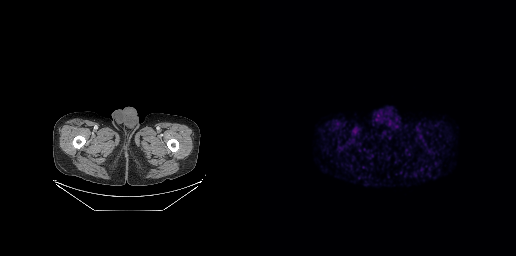
modality: PSMA PET/CT | tracer: 68Ga-PSMA | view: axial
This slice has no annotated PSMA-avid lesion.